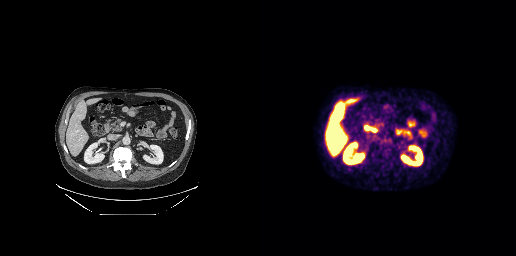
Two-panel axial: CT | PSMA PET, [18F]PSMA-1007 tracer. This slice has no annotated PSMA-avid lesion.